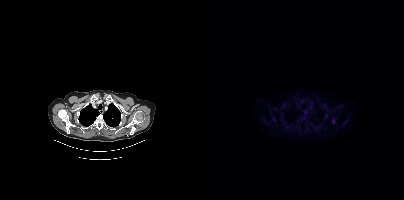
- Left: CT. Right: PSMA PET, same axial level, 18F tracer
- slice position z = -909 mm
Findings: Coordinates are pixels of the whole 404×200 image, on the PET (right) panel. PSMA-avid tumor lesion bounding box (x1, y1, x2, y2): x1=332 y1=119 x2=334 y2=123.